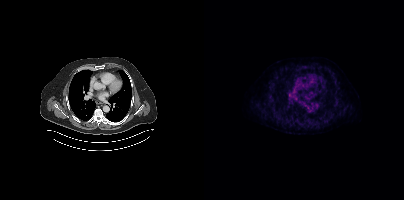
No tumor lesions annotated on this slice.
modality: PSMA PET/CT | tracer: 18F-PSMA | view: axial | PET matrix: 200×200